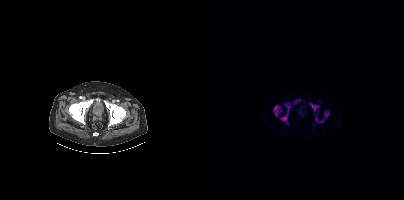
{"image_size":[404,200],"boxes_on":"pet_panel","coord_format":"x0,y0,x1,y1","partial":true,"lesion_bboxes":[[273,105,281,116],[311,105,319,111],[281,114,287,121],[293,99,301,104],[324,111,329,117],[315,117,323,122],[285,104,289,111]],"small_foci_centers":[[309,103]],"modality":"PSMA PET/CT","view":"axial","tracer":"18F"}